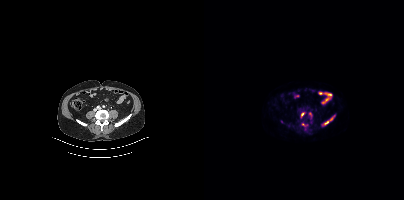
Coordinates are pixels of the whole 404×200 image, on the PET (right) panel. (showing 3 of 4 foci) PSMA-avid tumor lesion bounding box (x1, y1, x2, y2): x1=324 y1=121 x2=328 y2=124. Small PSMA-avid foci (2 to 4 PET voxels across) near (center x, center y): (302, 114) | (331, 119).